Head region blanked for anonymization (face removed).
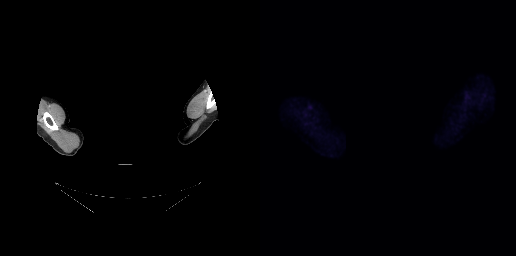
Negative for PSMA-avid disease on this slice.